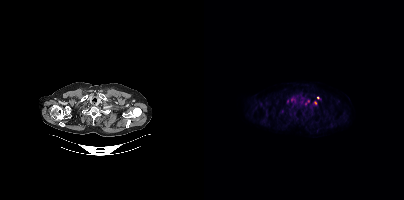
Left: CT. Right: PSMA PET, same axial level, 18F tracer. PET matrix 200×200, 4.1 mm in-plane voxel size. Coordinates are pixels of the whole 404×200 image, on the PET (right) panel. Small PSMA-avid foci (2 to 4 PET voxels across) near (center x, center y): (318, 97) / (308, 101) / (315, 102) / (305, 103).